modality: PSMA PET/CT | tracer: [18F]PSMA-1007 | view: axial | PET matrix: 200×200
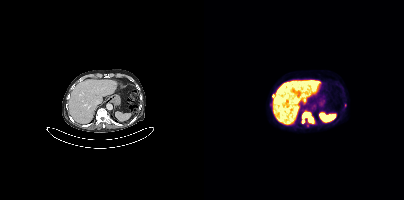
Coordinates are pixels of the whole 404×200 image, on the PET (right) panel. (showing 2 of 3 foci) PSMA-avid tumor lesion bounding boxes (x0, y0)-(x1, y1): (302, 112)-(314, 123) | (272, 94)-(274, 98).